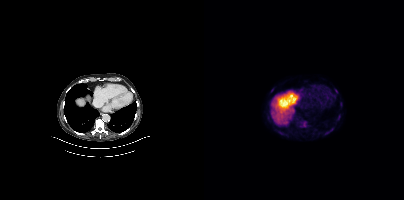
{"modality":"PSMA PET/CT","view":"axial","tracer":"18F","image_size":[404,200],"boxes_on":"pet_panel","coord_format":"x0,y0,x1,y1","partial":true,"lesion_bboxes":[[338,115,340,119]],"small_foci_centers":[[332,128]]}